- Paired axial CT (left) and PSMA PET (right), 18F tracer
- PET matrix 200×200, 4.1 mm in-plane voxel size
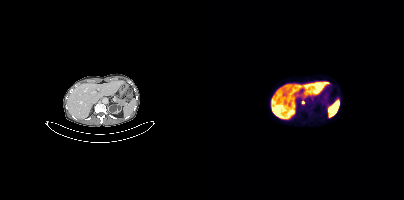
Findings: Coordinates are pixels of the whole 404×200 image, on the PET (right) panel. Small PSMA-avid focus (2 to 4 PET voxels across) near (center x, center y): (303, 102).